- Left: CT. Right: PSMA PET, same axial level, [18F]PSMA-1007 tracer
- slice 398 of 421
- privacy masking over the head, with the pixels inside a rectangle set to black
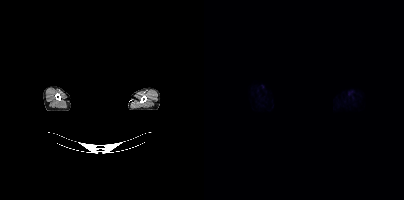
Findings: This slice has no annotated PSMA-avid lesion.